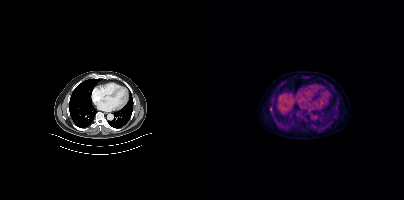
Coordinates are pixels of the whole 404×200 image, on the PET (right) panel. PSMA-avid tumor lesion bounding box (x1, y1, x2, y2): x1=270 y1=107 x2=272 y2=111.